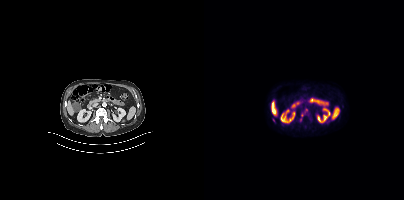
Findings: Coordinates are pixels of the whole 404×200 image, on the PET (right) panel. (showing 3 of 4 foci) Small PSMA-avid foci (2 to 4 PET voxels across) near (center x, center y): (273, 119), (301, 115), (306, 109).
Technique: Paired axial CT (left) and PSMA PET (right), [18F]PSMA-1007 tracer. acquired on Siemens Biograph mCT Flow 20.